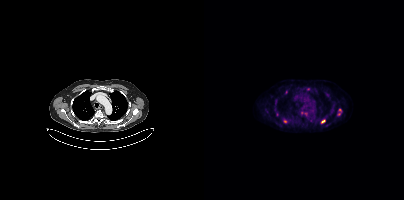
{"modality":"PSMA PET/CT","view":"axial","tracer":"[18F]PSMA-1007","image_size":[404,200],"boxes_on":"pet_panel","coord_format":"x0,y0,x1,y1","partial":true,"lesion_bboxes":[],"small_foci_centers":[[308,89],[303,113],[322,121],[286,92],[339,109],[285,121]]}